modality: PSMA PET/CT | tracer: 18F-PSMA | view: axial | PET matrix: 200×200
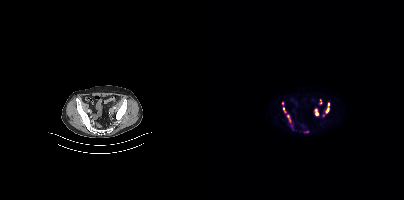
Coordinates are pixels of the whole 404×200 image, on the PET (right) panel. (showing 7 of 10 foci) PSMA-avid tumor lesion bounding boxes (x1, y1, x2, y2): x1=314 y1=109 x2=318 y2=115; x1=325 y1=103 x2=329 y2=113; x1=282 y1=106 x2=286 y2=113; x1=287 y1=114 x2=289 y2=118. Small PSMA-avid foci (2 to 4 PET voxels across) near (center x, center y): (282, 103); (323, 115); (320, 102).